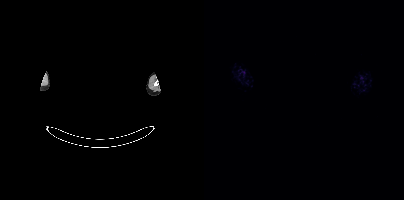
{"modality":"PSMA PET/CT","view":"axial","tracer":"18F-PSMA","image_size":[404,200],"boxes_on":"pet_panel","coord_format":"x0,y0,x1,y1","psma_avid_lesions":false,"redaction":"facial region redacted"}